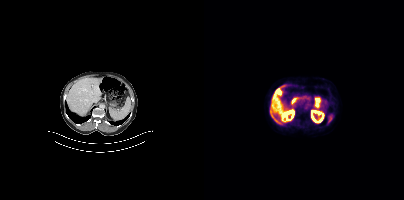
- Two-panel axial: CT | PSMA PET, 18F tracer
- slice 202 of 421
- PET matrix 200×200, 4.1 mm in-plane voxel size
Findings: This slice has no annotated PSMA-avid lesion.